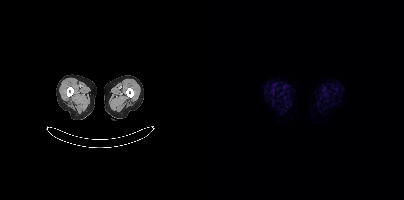
Technique: Paired axial CT (left) and PSMA PET (right), 18F-PSMA tracer. slice 15 of 415.
Findings: No PSMA-avid tumor lesions on this slice.